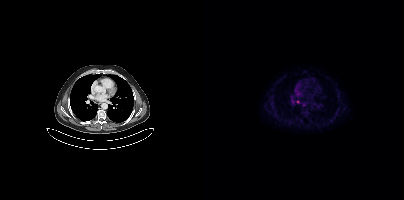
modality: PSMA PET/CT | tracer: 18F | view: axial
Coordinates are pixels of the whole 404×200 image, on the PET (right) panel. Small PSMA-avid foci (2 to 4 PET voxels across) near (center x, center y): (297, 102), (304, 104).